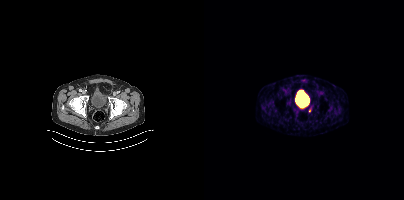
Coordinates are pixels of the whole 404×200 image, on the PET (right) panel. Small PSMA-avid focus (2 to 4 PET voxels across) near (center x, center y): (309, 110).
modality: PSMA PET/CT | tracer: 68Ga-PSMA | view: axial | PET matrix: 200×200